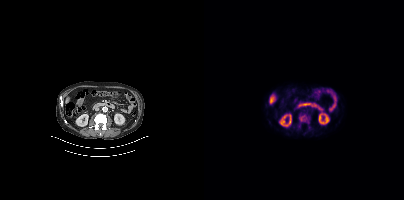
Paired axial CT (left) and PSMA PET (right), 18F tracer. PET matrix 200×200, 4.1 mm in-plane voxel size.
Coordinates are pixels of the whole 404×200 image, on the PET (right) panel. PSMA-avid tumor lesion bounding boxes (partial; 2 more foci not listed):
| # | x0 | y0 | x1 | y1 |
|---|---|---|---|---|
| 1 | 299 | 114 | 309 | 123 |